Left: CT. Right: PSMA PET, same axial level, 18F tracer. Slice position z = -302 mm.
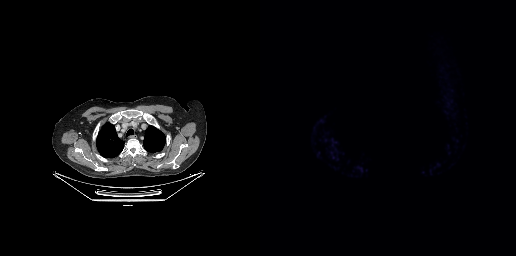
No tumor lesions annotated on this slice.